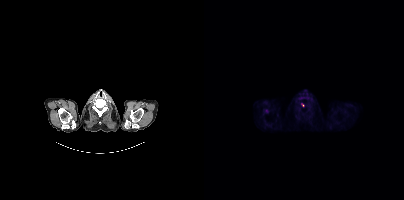
modality: PSMA PET/CT | tracer: [18F]PSMA-1007 | view: axial | PET matrix: 200×200
Only PSMA-avid lesion pieces thinner than 2 PET voxels on this slice (not listed).